Two-panel axial: CT | PSMA PET, 18F tracer. PET matrix 200×200, 4.1 mm in-plane voxel size. Face de-identified by blanking a block of the head.
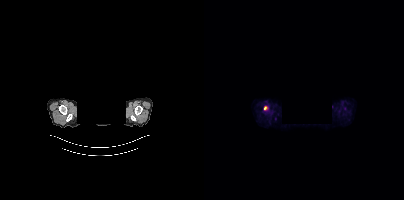
Coordinates are pixels of the whole 404×200 image, on the PET (right) panel. PSMA-avid tumor lesion bounding box (x0, y0)-(x1, y1): (264, 106)-(267, 110).